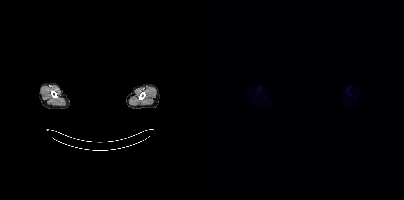
Face de-identified by blanking a block of the head.
Negative for PSMA-avid disease on this slice.